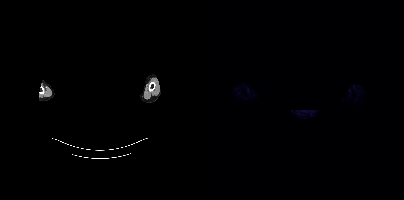
The head region is masked for de-identification. Two-panel axial: CT | PSMA PET, 68Ga-PSMA tracer. Negative for PSMA-avid disease on this slice.